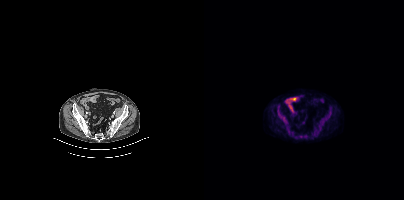
Coordinates are pixels of the whole 404×200 image, on the PET (right) panel. (showing 6 of 7 foci) PSMA-avid tumor lesion bounding boxes (x1, y1, x2, y2): x1=282 y1=118 x2=287 y2=124 | x1=277 y1=105 x2=281 y2=115 | x1=327 y1=108 x2=331 y2=117 | x1=321 y1=118 x2=325 y2=122. Small PSMA-avid foci (2 to 4 PET voxels across) near (center x, center y): (305, 136) | (301, 136).